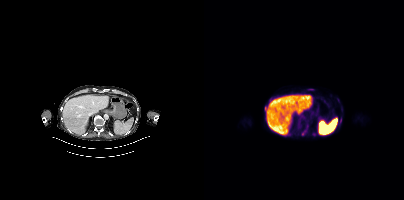
Coordinates are pixels of the whole 404×200 image, on the PET (right) panel. (showing 7 of 9 foci) PSMA-avid tumor lesion bounding boxes (x0,y0,x1,y1): [307,88,314,90], [302,130,306,135], [265,107,267,112], [298,121,300,125], [339,118,341,123]. Small PSMA-avid foci (2 to 4 PET voxels across) near (center x, center y): (307, 126), (313, 134).